- Two-panel axial: CT | PSMA PET, 68Ga tracer
- PET matrix 256×256, 2.7 mm in-plane voxel size
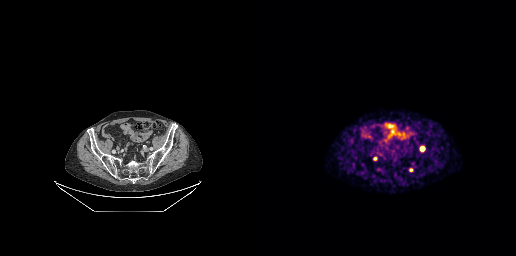
Findings: Coordinates are pixels of the whole 516×256 image, on the PET (right) panel. (showing 4 of 5 foci) PSMA-avid tumor lesion bounding boxes (x0,y0,x1,y1): [373,157,377,160], [409,168,413,171], [350,138,352,143]. Small PSMA-avid focus (2 to 4 PET voxels across) near (center x, center y): (422, 148).